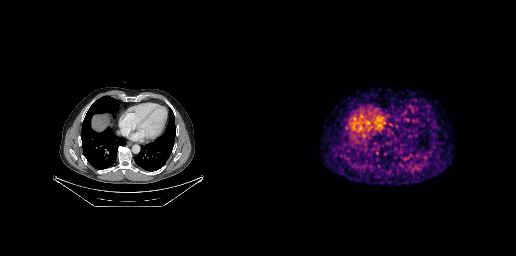
modality: PSMA PET/CT | tracer: 68Ga-PSMA | view: axial | PET matrix: 256×256
This slice has no annotated PSMA-avid lesion.